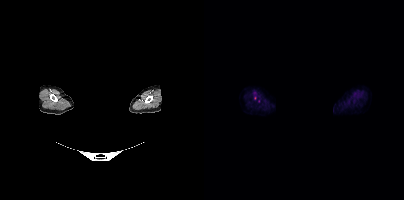
Any black rectangle over the head is a privacy mask, not anatomy.
Only PSMA-avid lesion pieces thinner than 2 PET voxels on this slice (not listed).